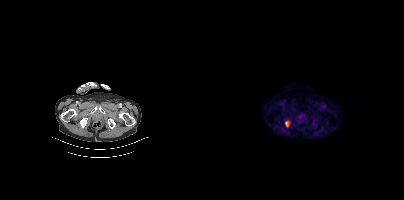
{"modality":"PSMA PET/CT","view":"axial","tracer":"[18F]PSMA-1007","image_size":[404,200],"boxes_on":"pet_panel","coord_format":"x0,y0,x1,y1","lesion_bboxes":[[285,120,290,126]]}